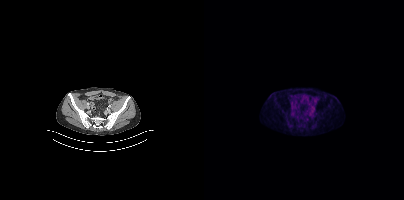
{"image_size":[404,200],"boxes_on":"pet_panel","coord_format":"x0,y0,x1,y1","psma_avid_lesions":false,"modality":"PSMA PET/CT","view":"axial","tracer":"[18F]PSMA-1007"}